- Two-panel axial: CT | PSMA PET, [18F]PSMA-1007 tracer
- acquired on Siemens Biograph mCT Flow 20
- slice 169 of 429
- PET matrix 200×200, 4.1 mm in-plane voxel size
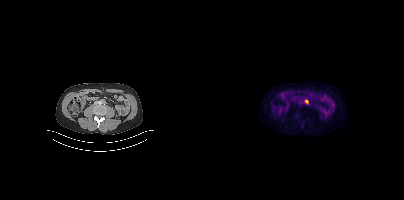
Findings: Coordinates are pixels of the whole 404×200 image, on the PET (right) panel. Small PSMA-avid focus (2 to 4 PET voxels across) near (center x, center y): (306, 101).